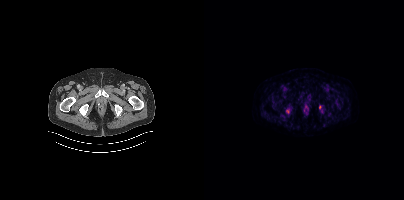
Left: CT. Right: PSMA PET, same axial level, 18F tracer. Slice 60 of 454. PET matrix 200×200, 4.1 mm in-plane voxel size. Coordinates are pixels of the whole 404×200 image, on the PET (right) panel. Small PSMA-avid focus (2 to 4 PET voxels across) near (center x, center y): (319, 107).